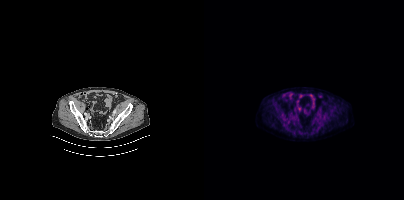
Findings: Negative for PSMA-avid disease on this slice.
- Left: CT. Right: PSMA PET, same axial level, 18F tracer
- PET matrix 200×200, 4.1 mm in-plane voxel size